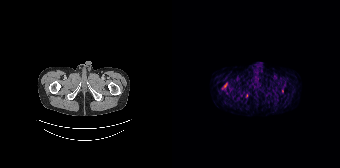
Only PSMA-avid lesion pieces thinner than 2 PET voxels on this slice (not listed).